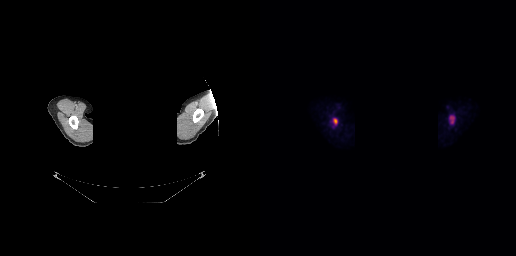
{"modality":"PSMA PET/CT","view":"axial","tracer":"18F","image_size":[516,256],"boxes_on":"pet_panel","coord_format":"x0,y0,x1,y1","de-identification":"rectangular block over head set to black","lesion_bboxes":[[449,115,455,124],[333,118,337,123]]}